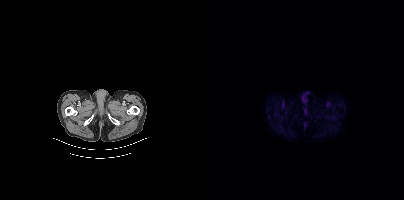
No PSMA-avid tumor lesions on this slice.